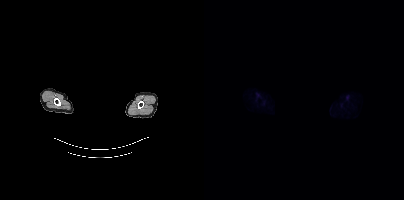
The head region is masked for de-identification.
Negative for PSMA-avid disease on this slice.